Paired axial CT (left) and PSMA PET (right), 18F-PSMA tracer. PET matrix 200×200, 4.1 mm in-plane voxel size.
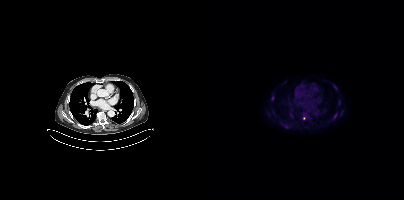
Coordinates are pixels of the whole 404×200 image, on the PET (right) panel. PSMA-avid tumor lesion bounding box (x0, y0)-(x1, y1): (334, 85)-(336, 89). Small PSMA-avid foci (2 to 4 PET voxels across) near (center x, center y): (334, 116) / (272, 97) / (286, 127) / (304, 116).